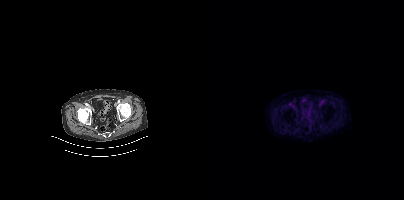
No tumor lesions annotated on this slice. Left: CT. Right: PSMA PET, same axial level, [18F]PSMA-1007 tracer. Acquired on Siemens Biograph mCT Flow 20. Slice 68 of 401. PET matrix 200×200, 4.1 mm in-plane voxel size.